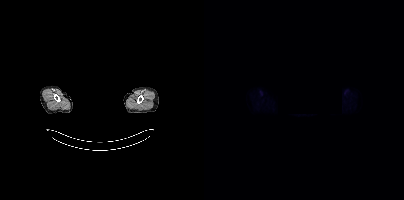
An anonymization step blacked out a rectangle over the head in this scan. Two-panel axial: CT | PSMA PET, 18F-PSMA tracer. Slice 371 of 403. This slice has no annotated PSMA-avid lesion.